Paired axial CT (left) and PSMA PET (right), 18F tracer. Slice 115 of 409.
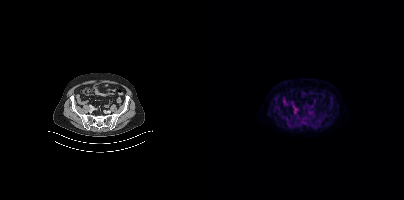
Coordinates are pixels of the whole 404×200 image, on the PET (right) panel. PSMA-avid tumor lesion bounding boxes:
| # | x0 | y0 | x1 | y1 |
|---|---|---|---|---|
| 1 | 293 | 108 | 297 | 112 |
Small PSMA-avid focus (2 to 4 PET voxels across) near (center x, center y): (292, 103).